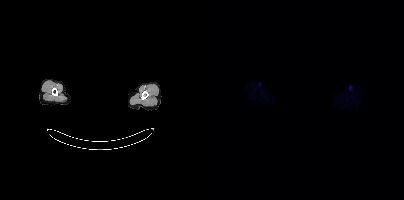
Findings: No tumor lesions annotated on this slice.
- Left: CT. Right: PSMA PET, same axial level, 18F tracer
- acquired on Siemens Biograph mCT Flow 20
- head region blanked for anonymization (face removed)